- Paired axial CT (left) and PSMA PET (right), 68Ga-PSMA tracer
- PET matrix 256×256, 2.7 mm in-plane voxel size
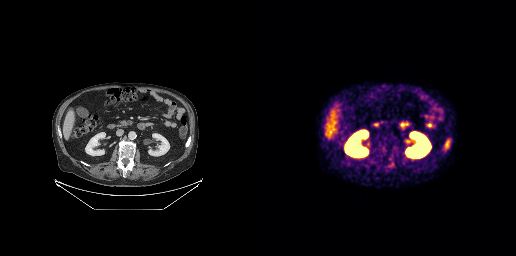
Findings: No tumor lesions annotated on this slice.